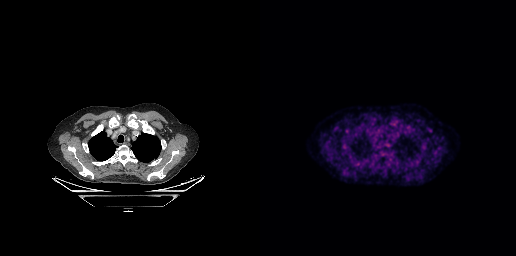
- Left: CT. Right: PSMA PET, same axial level, [18F]PSMA-1007 tracer
- slice position z = -346 mm
Findings: Negative for PSMA-avid disease on this slice.